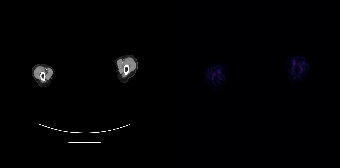
{"modality":"PSMA PET/CT","view":"axial","tracer":"68Ga-PSMA","image_size":[340,168],"boxes_on":"pet_panel","coord_format":"x0,y0,x1,y1","de-identification":"privacy mask over head","psma_avid_lesions":false}